Paired axial CT (left) and PSMA PET (right), [18F]PSMA-1007 tracer.
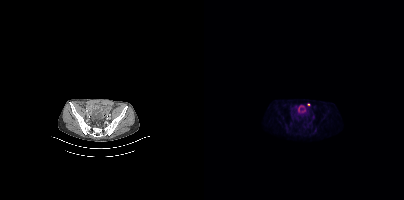
Coordinates are pixels of the whole 404×200 image, on the PET (right) panel. Small PSMA-avid focus (2 to 4 PET voxels across) near (center x, center y): (308, 104).